Left: CT. Right: PSMA PET, same axial level, [18F]PSMA-1007 tracer. Slice 151 of 381. PET matrix 200×200, 4.1 mm in-plane voxel size.
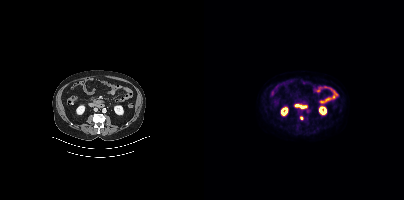
Coordinates are pixels of the whole 404×200 image, on the PET (right) panel. Small PSMA-avid focus (2 to 4 PET voxels across) near (center x, center y): (301, 117).